Two-panel axial: CT | PSMA PET, 18F-PSMA tracer.
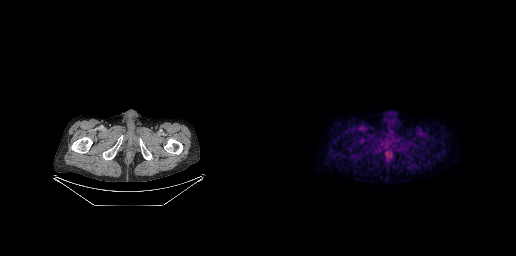
Negative for PSMA-avid disease on this slice.